modality: PSMA PET/CT | tracer: [18F]PSMA-1007 | view: axial
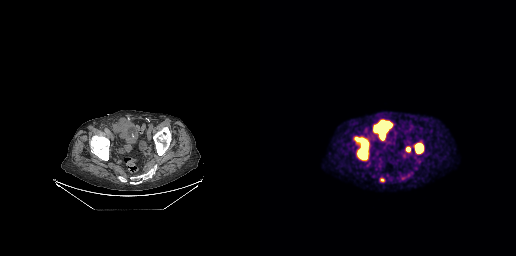
Coordinates are pixels of the whole 516×256 image, on the PET (right) panel. PSMA-avid tumor lesion bounding boxes (x0,y0,x1,y1): [355,137,368,159] [374,120,391,139] [416,143,423,152] [380,178,384,181] [406,147,409,151].